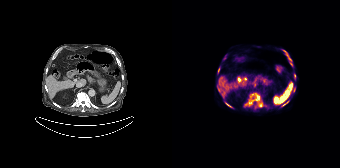
Two-panel axial: CT | PSMA PET, 18F-PSMA tracer. Acquired on Siemens Biograph 64-4R TruePoint. Slice 91 of 165. Coordinates are pixels of the whole 340×168 image, on the PET (right) panel. PSMA-avid tumor lesion bounding boxes (x0,y0,x1,y1): [245,93,262,107] [225,102,232,107] [289,59,292,65] [294,74,295,78] [218,68,219,72] [283,101,288,105]. Small PSMA-avid foci (2 to 4 PET voxels across) near (center x, center y): (282, 49) (293, 90).